Two-panel axial: CT | PSMA PET, 68Ga-PSMA tracer. Slice position z = 583 mm.
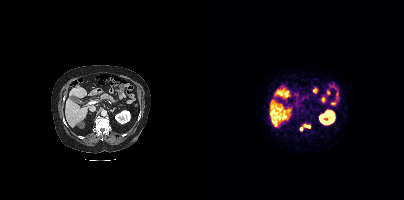
Coordinates are pixels of the whole 404×200 image, on the PET (right) panel. PSMA-avid tumor lesion bounding box (x0,y0,x1,y1): [300,124,310,131].